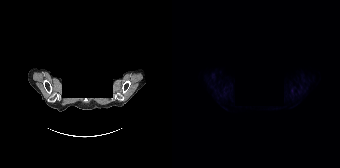
{"modality":"PSMA PET/CT","view":"axial","tracer":"[18F]PSMA-1007","image_size":[340,168],"boxes_on":"pet_panel","coord_format":"x0,y0,x1,y1","de-identification":"face masked with black rectangle","psma_avid_lesions":false}